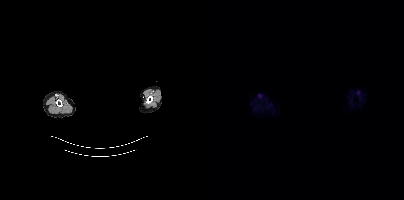
No tumor lesions annotated on this slice. An anonymization step blacked out a rectangle over the head in this scan. Left: CT. Right: PSMA PET, same axial level, 18F-PSMA tracer. Slice position z = -251 mm. PET matrix 200×200, 4.1 mm in-plane voxel size.